Left: CT. Right: PSMA PET, same axial level, 18F tracer. PET matrix 200×200, 4.1 mm in-plane voxel size.
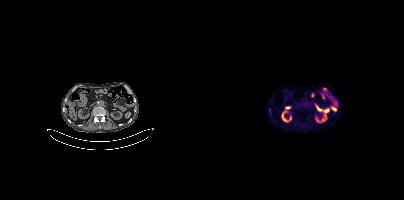
Negative for PSMA-avid disease on this slice.